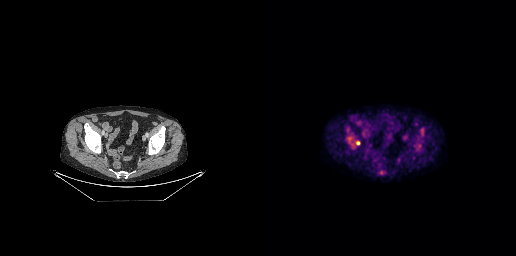
Coordinates are pixels of the whole 516×256 image, on the PET (right) panel. PSMA-avid tumor lesion bounding box (x1, y1, x2, y2): x1=420 y1=128 x2=424 y2=135. Small PSMA-avid foci (2 to 4 PET voxels across) near (center x, center y): (357, 142) / (381, 172).